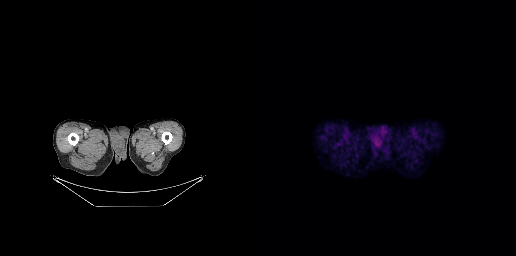
- Paired axial CT (left) and PSMA PET (right), 18F tracer
- acquired on GE Discovery 690
- slice position z = -895 mm
- PET matrix 256×256, 2.7 mm in-plane voxel size
Findings: Negative for PSMA-avid disease on this slice.